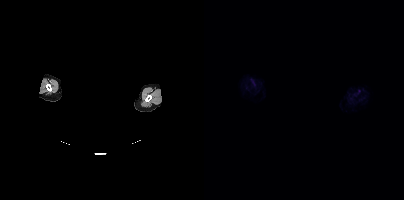
- a rectangular block over the head has been blanked out for de-identification
- Two-panel axial: CT | PSMA PET, [18F]PSMA-1007 tracer
- slice position z = -146 mm
- PET matrix 200×200, 4.1 mm in-plane voxel size
Findings: No PSMA-avid tumor lesions on this slice.